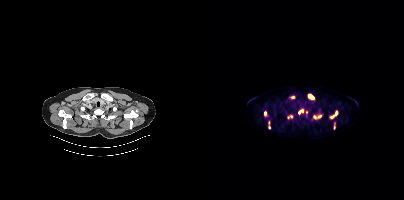
Findings: Coordinates are pixels of the whole 404×200 image, on the PET (right) panel. (showing 10 of 11 foci) PSMA-avid tumor lesion bounding boxes (x0, y0)-(x1, y1): (313, 114)-(322, 119); (307, 93)-(314, 100); (329, 110)-(338, 118); (298, 109)-(303, 114); (264, 111)-(266, 115); (288, 115)-(292, 118). Small PSMA-avid foci (2 to 4 PET voxels across) near (center x, center y): (292, 97); (306, 112); (269, 127); (334, 127).
Technique: Left: CT. Right: PSMA PET, same axial level, 18F tracer.